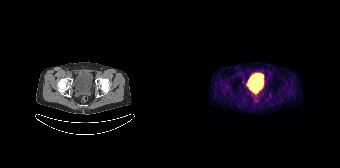
modality: PSMA PET/CT | tracer: [68Ga]Ga-PSMA-11 | view: axial | PET matrix: 168×168
Coordinates are pixels of the whole 340×168 image, on the PET (right) panel. Small PSMA-avid focus (2 to 4 PET voxels across) near (center x, center y): (242, 81).